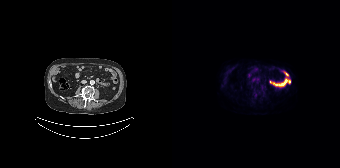
No tumor lesions annotated on this slice.